- Two-panel axial: CT | PSMA PET, [18F]PSMA-1007 tracer
- acquired on Siemens Biograph mCT Flow 20
- slice 64 of 367
- PET matrix 200×200, 4.1 mm in-plane voxel size
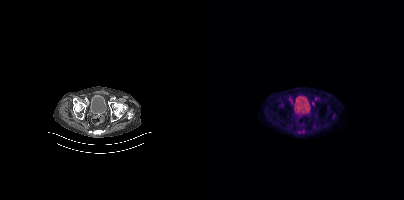
Findings: Coordinates are pixels of the whole 404×200 image, on the PET (right) panel. PSMA-avid tumor lesion bounding box (x0, y0)-(x1, y1): (332, 113)-(337, 119). Small PSMA-avid foci (2 to 4 PET voxels across) near (center x, center y): (313, 103); (315, 98).